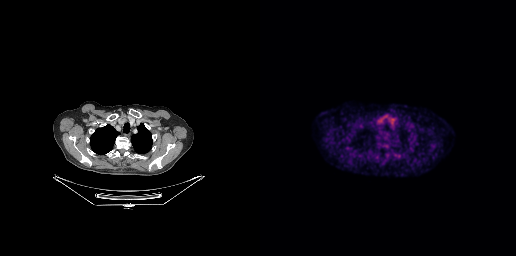
modality: PSMA PET/CT | tracer: 18F | view: axial
Coordinates are pixels of the whole 516×256 image, on the PET (right) panel. PSMA-avid tumor lesion bounding box (x1, y1, x2, y2): x1=394 y1=153 x2=400 y2=157.